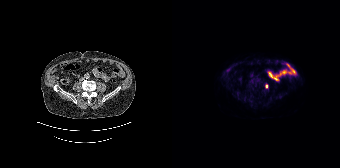
Coordinates are pixels of the whole 340×168 image, on the PET (right) panel. PSMA-avid tumor lesion bounding box (x0, y0)-(x1, y1): (265, 84)-(268, 88).